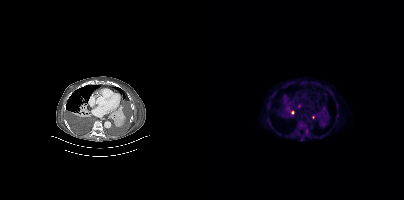
Coordinates are pixels of the whole 404×200 image, on the PET (right) panel. PSMA-avid tumor lesion bounding boxes (x1, y1, x2, y2): x1=300 y1=124 x2=305 y2=128 | x1=306 y1=130 x2=307 y2=134. Small PSMA-avid foci (2 to 4 PET voxels across) near (center x, center y): (301, 139) | (299, 106) | (329, 91) | (292, 112) | (313, 117).
modality: PSMA PET/CT | tracer: 18F | view: axial | PET matrix: 200×200